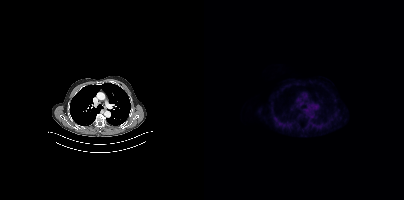
Two-panel axial: CT | PSMA PET, 18F tracer. Acquired on Siemens Biograph mCT Flow 20. Slice position z = -1008 mm. Negative for PSMA-avid disease on this slice.